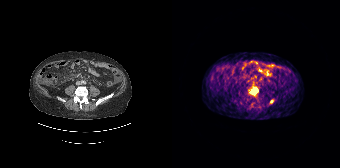
Coordinates are pixels of the whole 340×168 image, on the PET (right) panel. PSMA-avid tumor lesion bounding box (x1, y1, x2, y2): x1=250 y1=87 x2=258 y2=94. Small PSMA-avid focus (2 to 4 PET voxels across) near (center x, center y): (271, 101). Left: CT. Right: PSMA PET, same axial level, 68Ga-PSMA tracer.